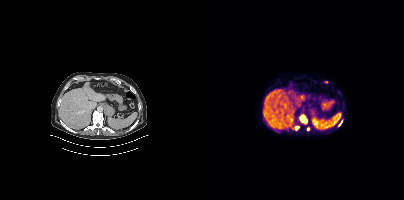
Two-panel axial: CT | PSMA PET, 18F tracer. Slice 249 of 444. PET matrix 200×200, 4.1 mm in-plane voxel size.
Coordinates are pixels of the whole 404×200 image, on the PET (right) panel. PSMA-avid tumor lesion bounding boxes:
| # | x0 | y0 | x1 | y1 |
|---|---|---|---|---|
| 1 | 300 | 116 | 307 | 123 |
| 2 | 295 | 126 | 299 | 130 |
| 3 | 339 | 120 | 342 | 125 |
Small PSMA-avid focus (2 to 4 PET voxels across) near (center x, center y): (308, 129).